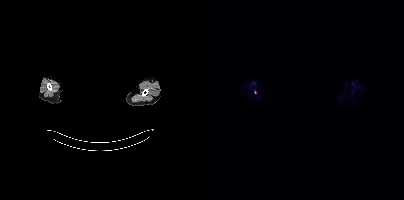
Left: CT. Right: PSMA PET, same axial level, [18F]PSMA-1007 tracer. Acquired on Siemens Biograph mCT Flow 20. Slice position z = -838 mm. PET matrix 200×200, 4.1 mm in-plane voxel size. Face de-identified by blanking a block of the head. Coordinates are pixels of the whole 404×200 image, on the PET (right) panel. Small PSMA-avid focus (2 to 4 PET voxels across) near (center x, center y): (255, 92).